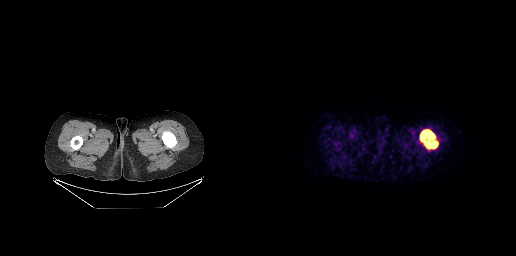
Coordinates are pixels of the whole 516×256 image, on the PET (right) panel. PSMA-avid tumor lesion bounding box (x1, y1, x2, y2): x1=420 y1=129 x2=438 y2=149.
modality: PSMA PET/CT | tracer: 18F | view: axial